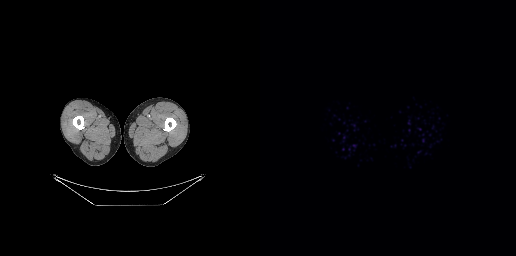
modality: PSMA PET/CT | tracer: 18F | view: axial
No PSMA-avid tumor lesions on this slice.